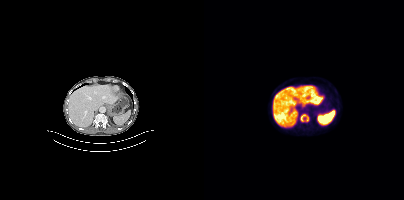
{"modality":"PSMA PET/CT","view":"axial","tracer":"18F","image_size":[404,200],"boxes_on":"pet_panel","coord_format":"x0,y0,x1,y1","partial":true,"lesion_bboxes":[[300,113,309,122]]}